Paired axial CT (left) and PSMA PET (right), [18F]PSMA-1007 tracer. Acquired on Siemens Biograph mCT Flow 20.
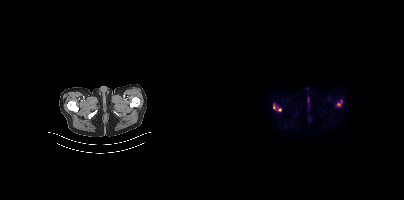
Coordinates are pixels of the whole 404×200 image, on the PET (right) panel. PSMA-avid tumor lesion bounding boxes:
| # | x0 | y0 | x1 | y1 |
|---|---|---|---|---|
| 1 | 273 | 103 | 281 | 111 |
| 2 | 337 | 100 | 342 | 106 |